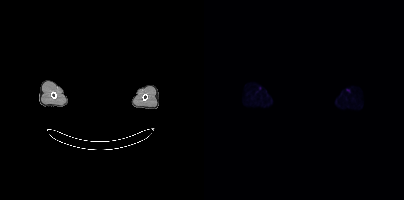
Head region blanked for anonymization (face removed).
No PSMA-avid tumor lesions on this slice.